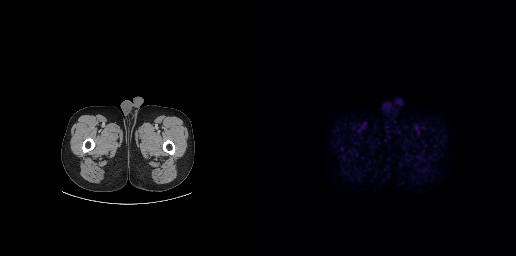
{"image_size":[516,256],"boxes_on":"pet_panel","coord_format":"x0,y0,x1,y1","psma_avid_lesions":false,"modality":"PSMA PET/CT","view":"axial","tracer":"18F-PSMA"}